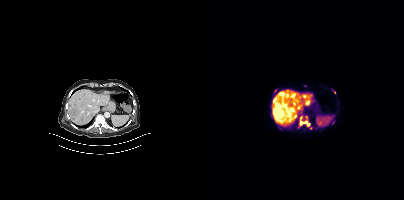
Paired axial CT (left) and PSMA PET (right), 18F tracer. Acquired on Siemens Biograph mCT Flow 20. Coordinates are pixels of the whole 404×200 image, on the PET (right) panel. (showing 3 of 4 foci) PSMA-avid tumor lesion bounding box (x0, y0)-(x1, y1): (300, 116)-(310, 126). Small PSMA-avid foci (2 to 4 PET voxels across) near (center x, center y): (334, 92); (310, 127).